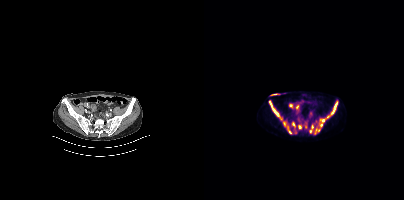
Left: CT. Right: PSMA PET, same axial level, 18F-PSMA tracer. PET matrix 200×200, 4.1 mm in-plane voxel size. Coordinates are pixels of the whole 404×200 image, on the PET (right) panel. (showing 8 of 10 foci) PSMA-avid tumor lesion bounding boxes (x1, y1, x2, y2): x1=268 y1=101 x2=291 y2=133 / x1=320 y1=101 x2=337 y2=122. Small PSMA-avid foci (2 to 4 PET voxels across) near (center x, center y): (300, 126) / (293, 123) / (321, 125) / (312, 126) / (310, 131) / (318, 130).